Two-panel axial: CT | PSMA PET, 18F-PSMA tracer. Acquired on GE Discovery 690. Slice position z = -153 mm. PET matrix 256×256, 2.7 mm in-plane voxel size.
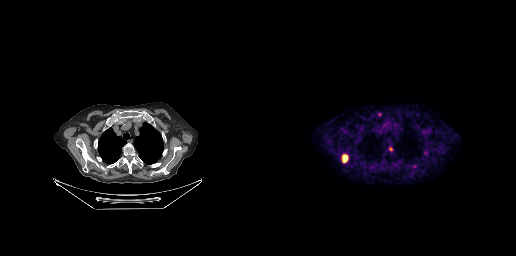
Coordinates are pixels of the whole 516×256 image, on the PET (right) panel. PSMA-avid tumor lesion bounding boxes:
| # | x0 | y0 | x1 | y1 |
|---|---|---|---|---|
| 1 | 342 | 154 | 347 | 162 |
Small PSMA-avid focus (2 to 4 PET voxels across) near (center x, center y): (390, 148).